- Paired axial CT (left) and PSMA PET (right), [68Ga]Ga-PSMA-11 tracer
- PET matrix 168×168, 4.1 mm in-plane voxel size
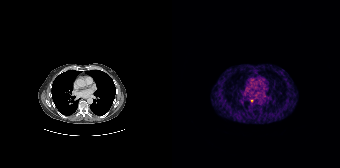
Findings: Only PSMA-avid lesion pieces thinner than 2 PET voxels on this slice (not listed).